Paired axial CT (left) and PSMA PET (right), 18F tracer. Acquired on Siemens Biograph mCT Flow 20. Slice 26 of 395.
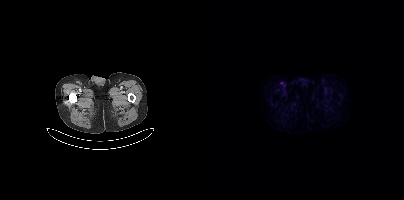
No tumor lesions annotated on this slice.